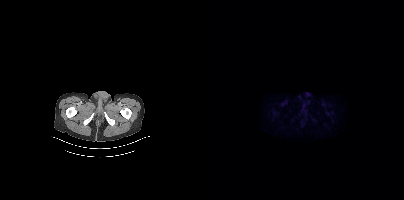
modality: PSMA PET/CT | tracer: 18F-PSMA | view: axial
No PSMA-avid tumor lesions on this slice.